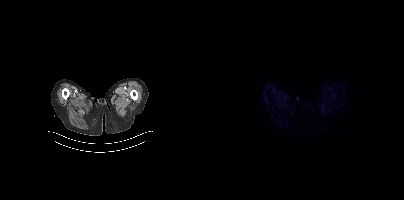
No PSMA-avid tumor lesions on this slice.